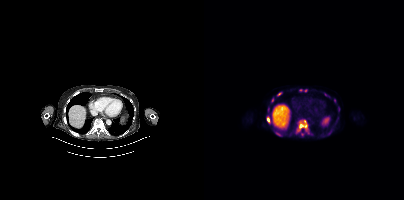
- Left: CT. Right: PSMA PET, same axial level, [18F]PSMA-1007 tracer
- acquired on Siemens Biograph mCT Flow 20
- PET matrix 200×200, 4.1 mm in-plane voxel size
Findings: Coordinates are pixels of the whole 404×200 image, on the PET (right) panel. (showing 9 of 10 foci) PSMA-avid tumor lesion bounding boxes (x0, y0)-(x1, y1): (295, 120)-(311, 135); (276, 132)-(282, 136); (267, 117)-(269, 122); (324, 93)-(329, 97); (277, 92)-(281, 95). Small PSMA-avid foci (2 to 4 PET voxels across) near (center x, center y): (272, 99); (305, 90); (334, 100); (268, 109).